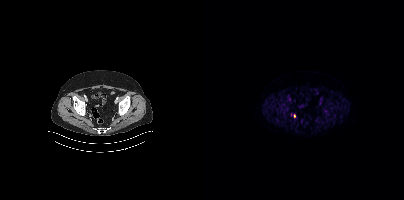
Coordinates are pixels of the whole 404×200 image, on the PET (right) panel. Small PSMA-avid focus (2 to 4 PET voxels across) near (center x, center y): (294, 115).